modality: PSMA PET/CT | tracer: 68Ga-PSMA | view: axial
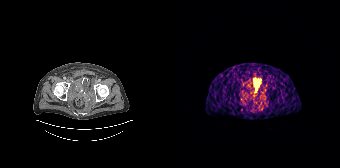
Coordinates are pixels of the whole 340×168 image, on the PET (right) panel. PSMA-avid tumor lesion bounding box (x0,y0,x1,y1): [254,80,260,91].